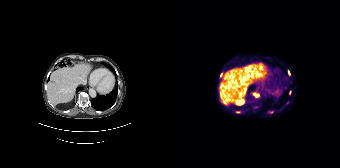
Coordinates are pixels of the whole 340×168 image, on the PET (right) panel. (showing 6 of 8 foci) PSMA-avid tumor lesion bounding boxes (x0,y0,x1,y1): [250,92,259,97], [220,73,222,77]. Small PSMA-avid foci (2 to 4 PET voxels across) near (center x, center y): (237, 112), (271, 112), (288, 72), (289, 92). Two-panel axial: CT | PSMA PET, [68Ga]Ga-PSMA-11 tracer. Slice position z = -1242 mm. PET matrix 168×168, 4.1 mm in-plane voxel size.